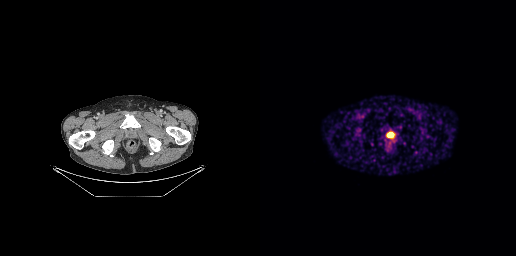
{"modality":"PSMA PET/CT","view":"axial","tracer":"68Ga","image_size":[516,256],"boxes_on":"pet_panel","coord_format":"x0,y0,x1,y1","lesion_bboxes":[[387,132,393,137]]}